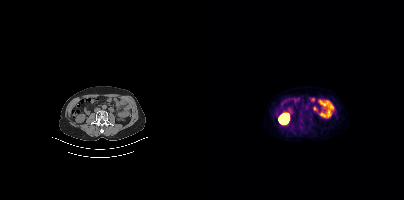
No tumor lesions annotated on this slice. Paired axial CT (left) and PSMA PET (right), 68Ga tracer.